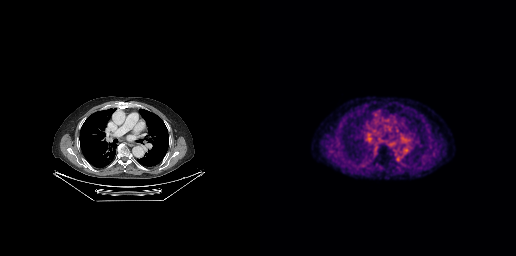
Two-panel axial: CT | PSMA PET, [18F]PSMA-1007 tracer. PET matrix 256×256, 2.7 mm in-plane voxel size. This slice has no annotated PSMA-avid lesion.